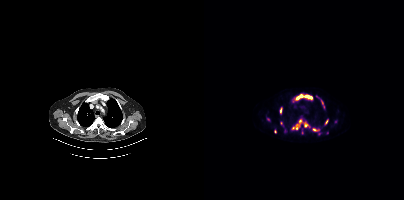
Findings: Coordinates are pixels of the whole 404×200 image, on the PET (right) panel. (showing 7 of 10 foci) PSMA-avid tumor lesion bounding boxes (x1, y1, x2, y2): x1=296 y1=94 x2=312 y2=99 | x1=292 y1=120 x2=301 y2=129 | x1=312 y1=128 x2=319 y2=131 | x1=304 y1=122 x2=308 y2=127 | x1=280 y1=108 x2=281 y2=112 | x1=325 y1=120 x2=327 y2=124. Small PSMA-avid focus (2 to 4 PET voxels across) near (center x, center y): (322, 102).
- Paired axial CT (left) and PSMA PET (right), 18F-PSMA tracer